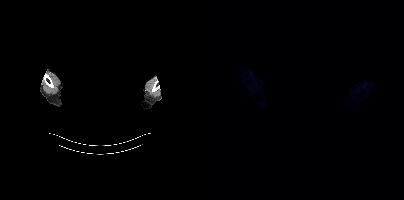
redaction: privacy mask over head | modality: PSMA PET/CT | tracer: [18F]PSMA-1007 | view: axial
No tumor lesions annotated on this slice.